Two-panel axial: CT | PSMA PET, [18F]PSMA-1007 tracer. Slice 253 of 444. PET matrix 200×200, 4.1 mm in-plane voxel size.
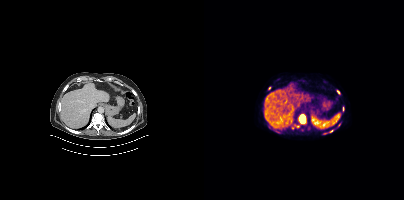
Coordinates are pixels of the whole 404×200 image, on the PET (right) panel. PSMA-avid tumor lesion bounding boxes (partial; 2 more foci not listed):
| # | x0 | y0 | x1 | y1 |
|---|---|---|---|---|
| 1 | 299 | 116 | 305 | 123 |
Small PSMA-avid focus (2 to 4 PET voxels across) near (center x, center y): (338, 92).